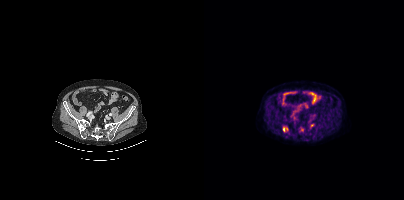
Coordinates are pixels of the whole 404×200 image, on the PET (right) panel. PSMA-avid tumor lesion bounding box (x1, y1, x2, y2): x1=283 y1=127 x2=288 y2=131.